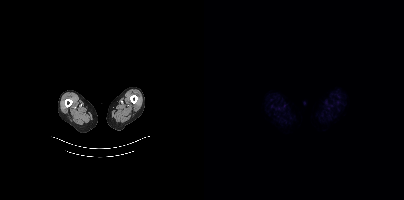
Findings: This slice has no annotated PSMA-avid lesion.
- Left: CT. Right: PSMA PET, same axial level, 18F-PSMA tracer
- PET matrix 200×200, 4.1 mm in-plane voxel size